Two-panel axial: CT | PSMA PET, 68Ga tracer.
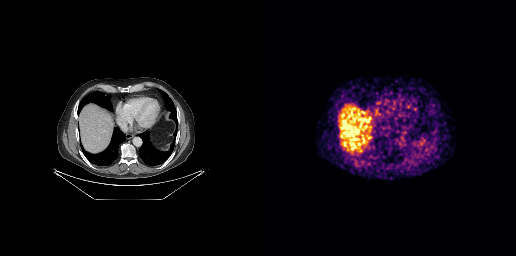
No PSMA-avid tumor lesions on this slice.